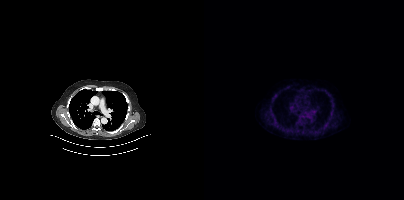
{"modality":"PSMA PET/CT","view":"axial","tracer":"[18F]PSMA-1007","image_size":[404,200],"boxes_on":"pet_panel","coord_format":"x0,y0,x1,y1","psma_avid_lesions":false}